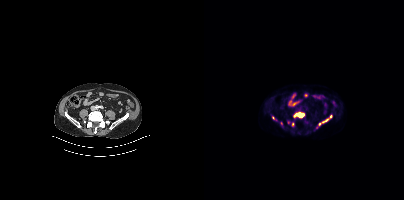
Coordinates are pixels of the whole 404×200 image, on the PET (right) panel. (showing 5 of 6 foci) PSMA-avid tumor lesion bounding boxes (x1, y1, x2, y2): x1=294 y1=112 x2=304 y2=117 / x1=323 y1=114 x2=332 y2=122 / x1=272 y1=116 x2=276 y2=120. Small PSMA-avid foci (2 to 4 PET voxels across) near (center x, center y): (292, 123) / (319, 123).